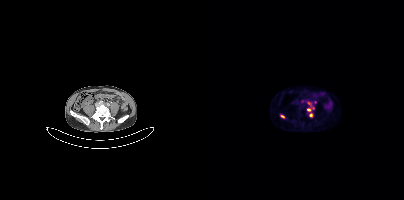
Coordinates are pixels of the whole 404×200 image, on the PET (right) panel. PSMA-avid tumor lesion bounding boxes (x0,y0,x1,y1): [307,102,314,111], [309,113,312,117], [280,115,284,118]. Small PSMA-avid focus (2 to 4 PET voxels across) near (center x, center y): (315, 101).